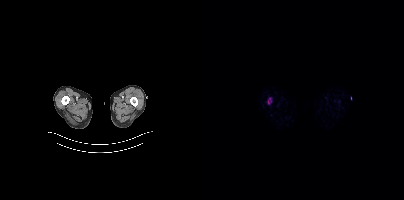
Technique: Left: CT. Right: PSMA PET, same axial level, 18F tracer. acquired on Siemens Biograph mCT Flow 20.
Findings: Coordinates are pixels of the whole 404×200 image, on the PET (right) panel. (showing 1 of 2 foci) PSMA-avid tumor lesion bounding box (x1, y1, x2, y2): x1=268 y1=98 x2=270 y2=103.